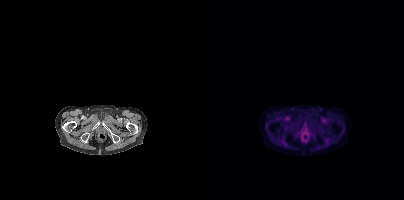
Findings: Negative for PSMA-avid disease on this slice.
Technique: Paired axial CT (left) and PSMA PET (right), [18F]PSMA-1007 tracer. PET matrix 200×200, 4.1 mm in-plane voxel size.